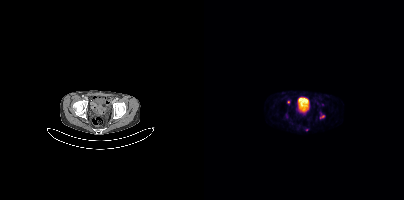
Coordinates are pixels of the whole 404×200 image, on the PET (right) panel. PSMA-avid tumor lesion bounding boxes:
| # | x0 | y0 | x1 | y1 |
|---|---|---|---|---|
| 1 | 320 | 115 | 324 | 118 |
Small PSMA-avid focus (2 to 4 PET voxels across) near (center x, center y): (288, 102).
Left: CT. Right: PSMA PET, same axial level, 68Ga-PSMA tracer.